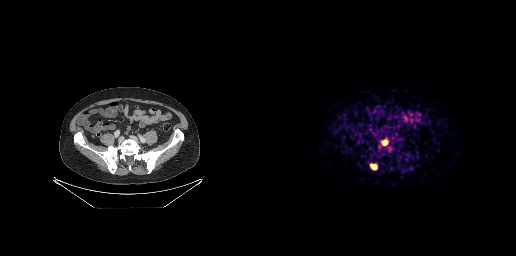
{"modality":"PSMA PET/CT","view":"axial","tracer":"68Ga","image_size":[516,256],"boxes_on":"pet_panel","coord_format":"x0,y0,x1,y1","lesion_bboxes":[[370,164,377,169],[382,140,387,145]]}